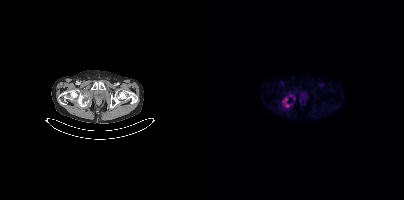
Findings: Coordinates are pixels of the whole 404×200 image, on the PET (right) panel. (showing 2 of 3 foci) PSMA-avid tumor lesion bounding box (x1, y1, x2, y2): x1=283 y1=98 x2=291 y2=106. Small PSMA-avid focus (2 to 4 PET voxels across) near (center x, center y): (291, 95).
- Paired axial CT (left) and PSMA PET (right), 18F-PSMA tracer
- slice position z = -1472 mm